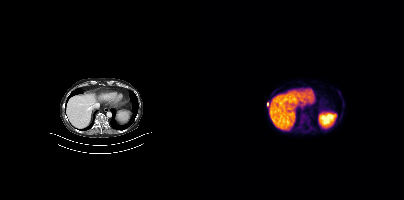
modality: PSMA PET/CT | tracer: 18F | view: axial | PET matrix: 200×200
Coordinates are pixels of the whole 404×200 image, on the PET (right) panel. PSMA-avid tumor lesion bounding boxes (x0,y0,x1,y1): [300,113,309,122]; [267,102,268,106].